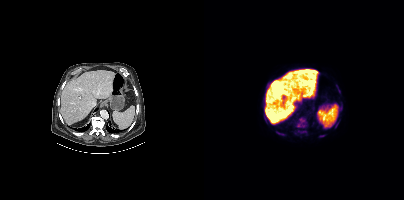
Two-panel axial: CT | PSMA PET, 18F-PSMA tracer. Slice 237 of 423. PET matrix 200×200, 4.1 mm in-plane voxel size. Coordinates are pixels of the whole 404×200 image, on the PET (right) panel. (showing 6 of 7 foci) PSMA-avid tumor lesion bounding boxes (x0,y0,x1,y1): [296,117,306,127] [336,85,340,93] [277,132,284,135] [298,131,306,132] [335,122,338,127] [319,135,324,136].